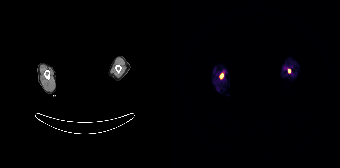
Coordinates are pixels of the whole 340×168 image, on the PET (right) panel. PSMA-avid tumor lesion bounding box (x0,y0,x1,y1): [220,74,223,78]. Small PSMA-avid focus (2 to 4 PET voxels across) near (center x, center y): (289, 70).
de-identification: privacy mask over head | modality: PSMA PET/CT | tracer: [68Ga]Ga-PSMA-11 | view: axial | PET matrix: 168×168